Paired axial CT (left) and PSMA PET (right), [18F]PSMA-1007 tracer. Acquired on GE Discovery 690.
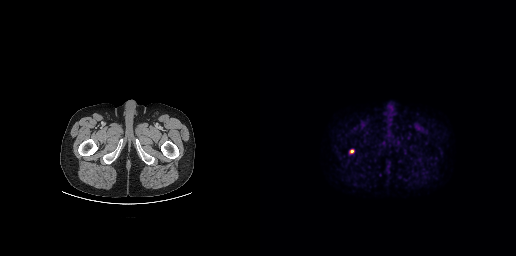
Coordinates are pixels of the whole 516×256 image, on the PET (right) panel. PSMA-avid tumor lesion bounding boxes:
| # | x0 | y0 | x1 | y1 |
|---|---|---|---|---|
| 1 | 349 | 149 | 354 | 153 |